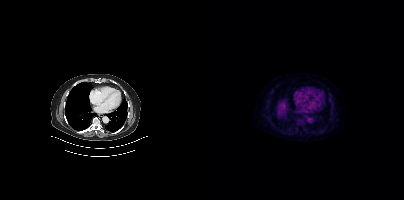
Negative for PSMA-avid disease on this slice. Paired axial CT (left) and PSMA PET (right), [18F]PSMA-1007 tracer. Acquired on Siemens Biograph mCT Flow 20. Slice position z = -446 mm.